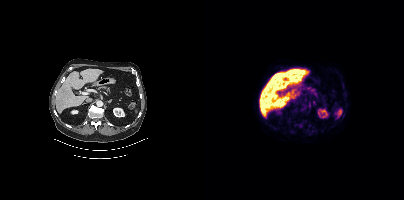
No tumor lesions annotated on this slice.
modality: PSMA PET/CT | tracer: 18F | view: axial | PET matrix: 200×200